modality: PSMA PET/CT | tracer: [68Ga]Ga-PSMA-11 | view: axial | PET matrix: 256×256
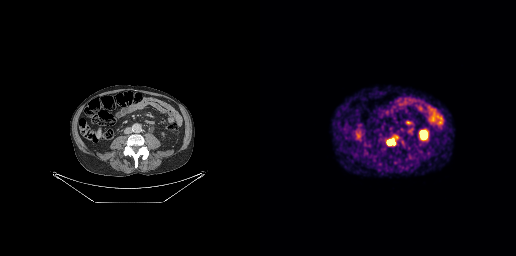
Coordinates are pixels of the whole 516×256 image, on the PET (right) panel. (showing 1 of 2 foci) PSMA-avid tumor lesion bounding box (x1, y1, x2, y2): x1=387 y1=135 x2=398 y2=146.